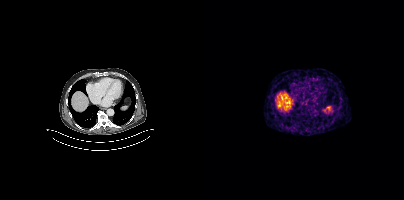
Technique: Two-panel axial: CT | PSMA PET, 68Ga-PSMA tracer. PET matrix 200×200, 4.1 mm in-plane voxel size.
Findings: Only PSMA-avid lesion pieces thinner than 2 PET voxels on this slice (not listed).